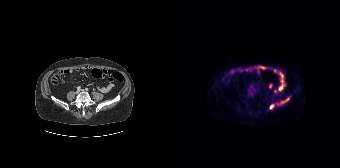
{"image_size":[340,168],"boxes_on":"pet_panel","coord_format":"x0,y0,x1,y1","partial":true,"lesion_bboxes":[[279,101,283,104]],"small_foci_centers":[[287,98],[271,106]],"modality":"PSMA PET/CT","view":"axial","tracer":"18F-PSMA"}